Two-panel axial: CT | PSMA PET, 18F tracer. Slice 237 of 299. PET matrix 256×256, 2.7 mm in-plane voxel size.
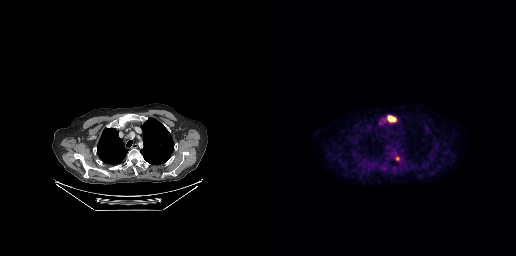
Coordinates are pixels of the whole 516×256 image, on the PET (right) panel. (showing 2 of 3 foci) PSMA-avid tumor lesion bounding box (x0,y0,x1,y1): [388,116,395,120]. Small PSMA-avid focus (2 to 4 PET voxels across) near (center x, center y): (397, 158).